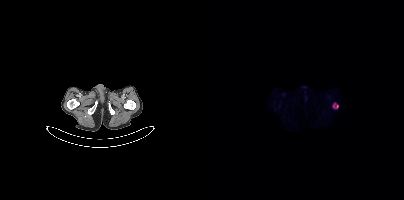
Coordinates are pixels of the whole 404×200 image, on the PET (right) panel. PSMA-avid tumor lesion bounding box (x0, y0)-(x1, y1): (333, 103)-(338, 108).